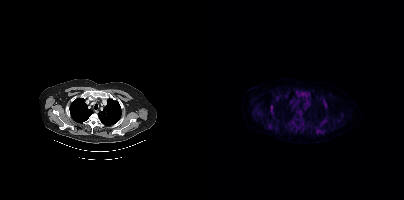
Left: CT. Right: PSMA PET, same axial level, [18F]PSMA-1007 tracer. Acquired on Siemens Biograph mCT Flow 20.
Coordinates are pixels of the whole 404×200 image, on the PET (right) panel. PSMA-avid tumor lesion bounding boxes:
| # | x0 | y0 | x1 | y1 |
|---|---|---|---|---|
| 1 | 271 | 106 | 272 | 111 |